Left: CT. Right: PSMA PET, same axial level, 18F tracer. Slice position z = -671 mm. PET matrix 200×200, 4.1 mm in-plane voxel size.
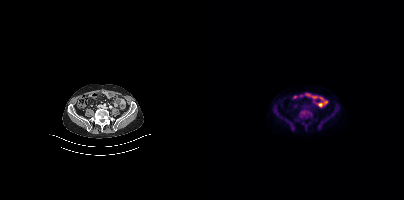
No tumor lesions annotated on this slice.